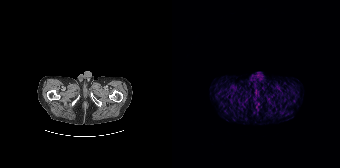
{"modality":"PSMA PET/CT","view":"axial","tracer":"[68Ga]Ga-PSMA-11","image_size":[340,168],"boxes_on":"pet_panel","coord_format":"x0,y0,x1,y1","psma_avid_lesions":false}